Two-panel axial: CT | PSMA PET, [18F]PSMA-1007 tracer. PET matrix 200×200, 4.1 mm in-plane voxel size.
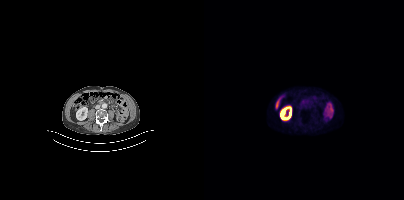
No PSMA-avid tumor lesions on this slice.